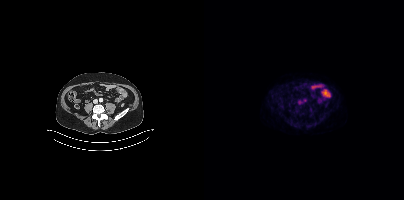
Findings: Negative for PSMA-avid disease on this slice.
Technique: Left: CT. Right: PSMA PET, same axial level, [18F]PSMA-1007 tracer. slice position z = -1538 mm. PET matrix 200×200, 4.1 mm in-plane voxel size.